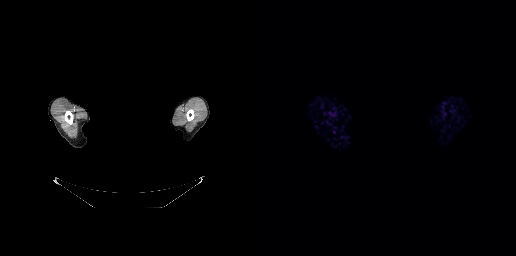
Any black rectangle over the head is a privacy mask, not anatomy. Two-panel axial: CT | PSMA PET, [68Ga]Ga-PSMA-11 tracer. PET matrix 256×256, 2.7 mm in-plane voxel size. Negative for PSMA-avid disease on this slice.